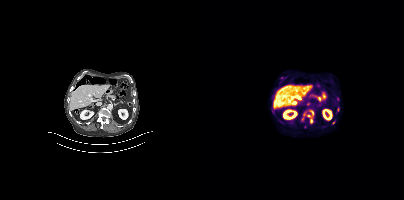
Paired axial CT (left) and PSMA PET (right), [18F]PSMA-1007 tracer. Coordinates are pixels of the whole 404×200 image, on the PET (right) panel. (showing 4 of 6 foci) PSMA-avid tumor lesion bounding boxes (x1, y1, x2, y2): x1=302 y1=110 x2=313 y2=123 / x1=279 y1=120 x2=283 y2=124. Small PSMA-avid foci (2 to 4 PET voxels across) near (center x, center y): (307, 103) / (333, 122).